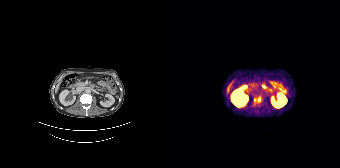
Coordinates are pixels of the whole 340×168 image, on the PET (right) panel. PSMA-avid tumor lesion bounding box (x1, y1, x2, y2): x1=254 y1=97 x2=260 y2=102.